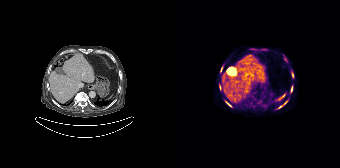
- Two-panel axial: CT | PSMA PET, [18F]PSMA-1007 tracer
- slice position z = -1240 mm
Findings: Coordinates are pixels of the whole 340×168 image, on the PET (right) panel. (showing 6 of 7 foci) PSMA-avid tumor lesion bounding boxes (x0,y0,x1,y1): [278,102,285,108] [226,102,231,106] [220,67,222,71] [292,73,293,77] [219,85,221,89]. Small PSMA-avid focus (2 to 4 PET voxels across) near (center x, center y): (291, 90).